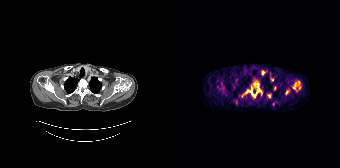
Coordinates are pixels of the whole 340×168 image, on the PET (right) panel. (showing 8 of 13 foci) PSMA-avid tumor lesion bounding boxes (x1, y1, x2, y2): x1=247 y1=83 x2=261 y2=96 | x1=251 y1=82 x2=255 y2=87. Small PSMA-avid foci (2 to 4 PET voxels across) near (center x, center y): (263, 72) | (271, 80) | (269, 96) | (273, 104) | (294, 86) | (286, 92). Left: CT. Right: PSMA PET, same axial level, 68Ga-PSMA tracer. Acquired on Siemens Biograph 64-4R TruePoint. Slice position z = -760 mm. PET matrix 168×168, 4.1 mm in-plane voxel size.